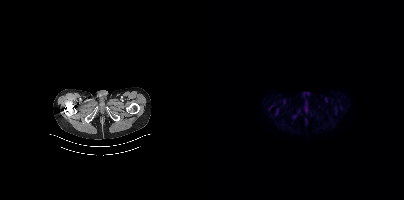
- Left: CT. Right: PSMA PET, same axial level, 18F-PSMA tracer
- acquired on Siemens Biograph mCT Flow 20
Findings: Negative for PSMA-avid disease on this slice.